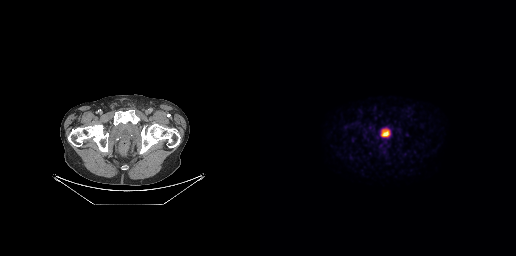
No PSMA-avid tumor lesions on this slice.